- Paired axial CT (left) and PSMA PET (right), 18F tracer
- slice 146 of 195
- PET matrix 168×168, 4.1 mm in-plane voxel size
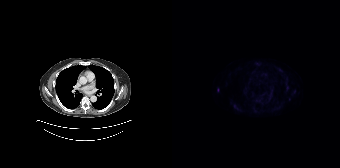
Findings: Coordinates are pixels of the whole 340×168 image, on the PET (right) panel. Small PSMA-avid focus (2 to 4 PET voxels across) near (center x, center y): (217, 89).